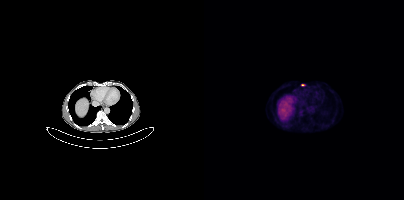
Coordinates are pixels of the whole 404×200 image, on the PET (right) panel. Small PSMA-avid foci (2 to 4 PET voxels across) near (center x, center y): (302, 84); (300, 114). Two-panel axial: CT | PSMA PET, 68Ga tracer. Acquired on Siemens Biograph mCT Flow 20. Slice 239 of 409. PET matrix 200×200, 4.1 mm in-plane voxel size.